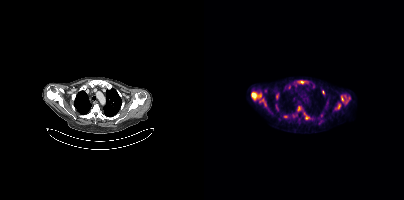
{"image_size":[404,200],"boxes_on":"pet_panel","coord_format":"x0,y0,x1,y1","lesion_bboxes":[[251,92,261,99],[297,80,306,84],[304,113,309,119],[341,95,344,101],[336,104,340,109],[276,93,278,97],[346,97,349,103]],"small_foci_centers":[[298,107],[265,104],[285,116],[323,92],[345,96],[275,105],[262,99]],"modality":"PSMA PET/CT","view":"axial","tracer":"18F-PSMA"}